Paired axial CT (left) and PSMA PET (right), 68Ga tracer. Acquired on Siemens Biograph mCT Flow 20.
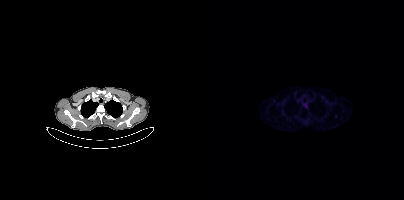
Negative for PSMA-avid disease on this slice.